Two-panel axial: CT | PSMA PET, 18F tracer.
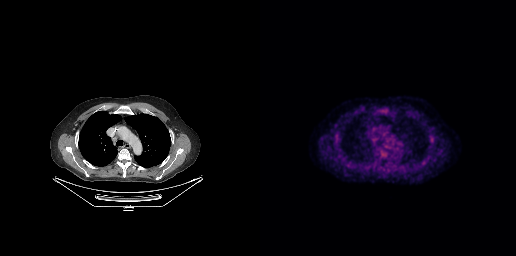
No PSMA-avid tumor lesions on this slice.